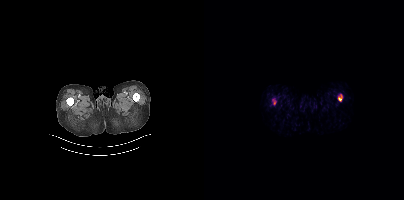
{"modality":"PSMA PET/CT","view":"axial","tracer":"68Ga-PSMA","image_size":[404,200],"boxes_on":"pet_panel","coord_format":"x0,y0,x1,y1","psma_avid_lesions":false}